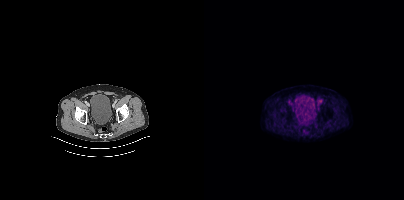
Paired axial CT (left) and PSMA PET (right), [18F]PSMA-1007 tracer. Acquired on Siemens Biograph mCT Flow 20. Coordinates are pixels of the whole 404×200 image, on the PET (right) panel. Small PSMA-avid focus (2 to 4 PET voxels across) near (center x, center y): (320, 100).